- face de-identified by blanking a block of the head
- Left: CT. Right: PSMA PET, same axial level, 18F tracer
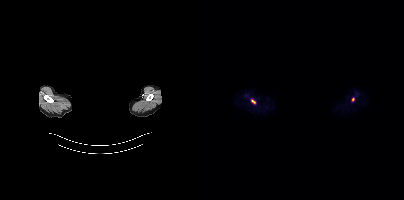
Findings: Coordinates are pixels of the whole 404×200 image, on the PET (right) panel. PSMA-avid tumor lesion bounding box (x1, y1, x2, y2): x1=251 y1=100 x2=255 y2=103. Small PSMA-avid focus (2 to 4 PET voxels across) near (center x, center y): (353, 99).